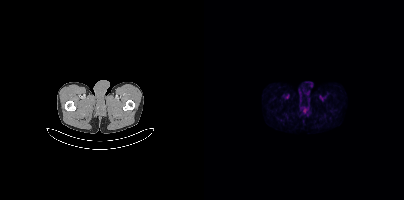
{"modality":"PSMA PET/CT","view":"axial","tracer":"[18F]PSMA-1007","image_size":[404,200],"boxes_on":"pet_panel","coord_format":"x0,y0,x1,y1","psma_avid_lesions":false}